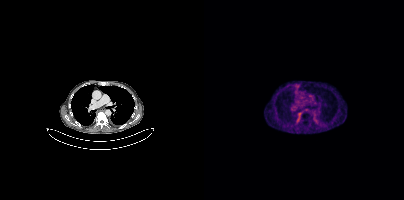
Negative for PSMA-avid disease on this slice. Left: CT. Right: PSMA PET, same axial level, [68Ga]Ga-PSMA-11 tracer. Slice position z = -610 mm.